Left: CT. Right: PSMA PET, same axial level, 18F-PSMA tracer. Slice 238 of 299.
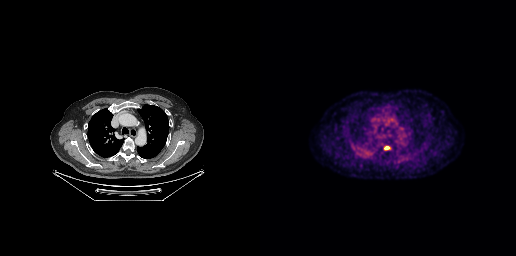
Coordinates are pixels of the whole 516×256 image, on the PET (right) panel. PSMA-avid tumor lesion bounding box (x1, y1, x2, y2): x1=384 y1=146 x2=389 y2=149.